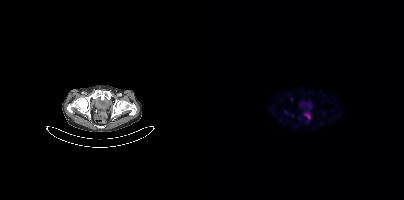
No PSMA-avid tumor lesions on this slice.